Two-panel axial: CT | PSMA PET, 68Ga tracer. Slice position z = -946 mm. PET matrix 168×168, 4.1 mm in-plane voxel size. Face de-identified by blanking a block of the head.
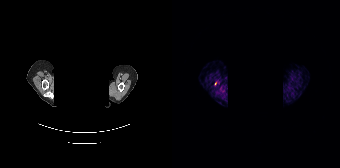
Coordinates are pixels of the whole 340×168 image, on the PET (right) panel. Small PSMA-avid focus (2 to 4 PET voxels across) near (center x, center y): (215, 83).